- Paired axial CT (left) and PSMA PET (right), [18F]PSMA-1007 tracer
- acquired on Siemens Biograph mCT Flow 20
- PET matrix 200×200, 4.1 mm in-plane voxel size
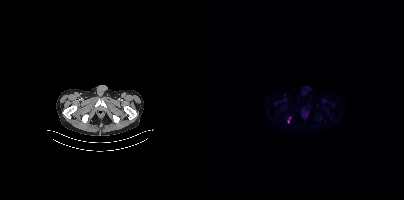
Findings: Coordinates are pixels of the whole 404×200 image, on the PET (right) panel. (showing 1 of 2 foci) Small PSMA-avid focus (2 to 4 PET voxels across) near (center x, center y): (288, 121).